- Paired axial CT (left) and PSMA PET (right), [18F]PSMA-1007 tracer
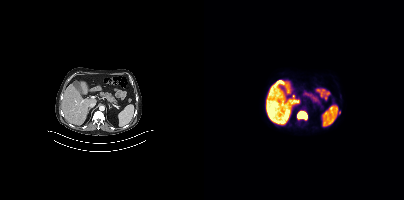
Findings: Coordinates are pixels of the whole 404×200 image, on the PET (right) panel. PSMA-avid tumor lesion bounding box (x0, y0)-(x1, y1): (297, 110)-(307, 120). Small PSMA-avid focus (2 to 4 PET voxels across) near (center x, center y): (339, 112).